modality: PSMA PET/CT | tracer: [18F]PSMA-1007 | view: axial | PET matrix: 200×200
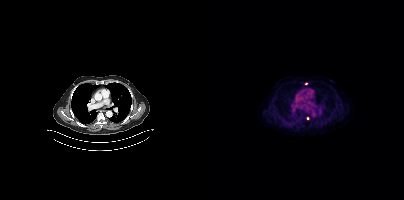
Coordinates are pixels of the whole 404×200 image, on the PET (right) panel. Small PSMA-avid foci (2 to 4 PET voxels across) near (center x, center y): (306, 83); (307, 118).